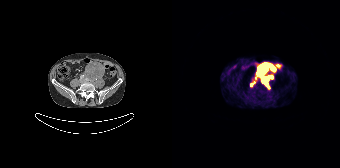
{"modality":"PSMA PET/CT","view":"axial","tracer":"[68Ga]Ga-PSMA-11","image_size":[340,168],"boxes_on":"pet_panel","coord_format":"x0,y0,x1,y1","partial":true,"lesion_bboxes":[[256,63,275,87]],"small_foci_centers":[[251,84]]}